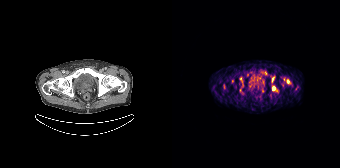
Two-panel axial: CT | PSMA PET, [68Ga]Ga-PSMA-11 tracer. Slice 24 of 165.
Coordinates are pixels of the whole 340×168 image, on the PET (right) panel. PSMA-avid tumor lesion bounding boxes (partial; 3 more foci not listed):
| # | x0 | y0 | x1 | y1 |
|---|---|---|---|---|
| 1 | 283 | 77 | 291 | 84 |
| 2 | 239 | 77 | 243 | 92 |
| 3 | 261 | 71 | 266 | 75 |
| 4 | 272 | 86 | 275 | 90 |
| 5 | 272 | 77 | 275 | 81 |
Small PSMA-avid focus (2 to 4 PET voxels across) near (center x, center y): (232, 81).